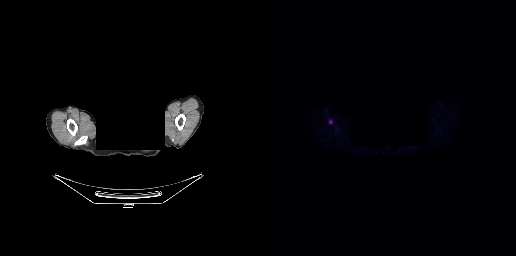
Coordinates are pixels of the whole 516×256 image, on the PET (right) panel. Small PSMA-avid focus (2 to 4 PET voxels across) near (center x, center y): (330, 121).
de-identification: facial region redacted | modality: PSMA PET/CT | tracer: 18F | view: axial | PET matrix: 256×256